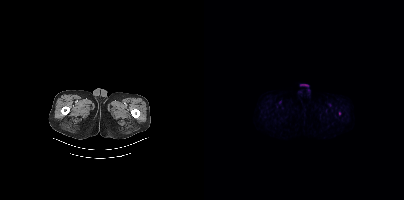
{"modality":"PSMA PET/CT","view":"axial","tracer":"[18F]PSMA-1007","image_size":[404,200],"boxes_on":"pet_panel","coord_format":"x0,y0,x1,y1","partial":true,"lesion_bboxes":[]}